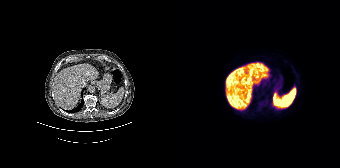
Negative for PSMA-avid disease on this slice.